Left: CT. Right: PSMA PET, same axial level, 18F-PSMA tracer. Slice position z = -711 mm. PET matrix 256×256, 2.7 mm in-plane voxel size.
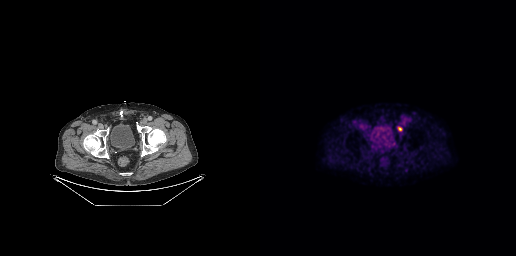
Coordinates are pixels of the whole 516×256 image, on the PET (right) panel. Small PSMA-avid focus (2 to 4 PET voxels across) near (center x, center y): (399, 128).